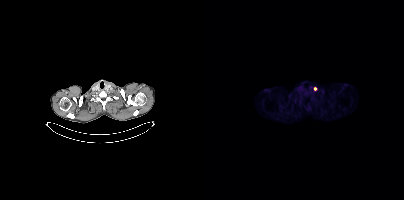
{"modality":"PSMA PET/CT","view":"axial","tracer":"18F-PSMA","image_size":[404,200],"boxes_on":"pet_panel","coord_format":"x0,y0,x1,y1","lesion_bboxes":[],"small_foci_centers":[[315,88]]}